Two-panel axial: CT | PSMA PET, 18F-PSMA tracer. Acquired on Siemens Biograph mCT Flow 20. PET matrix 200×200, 4.1 mm in-plane voxel size.
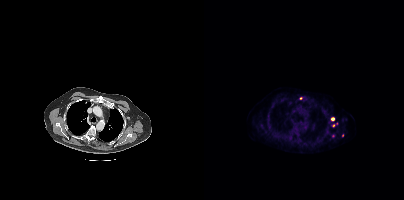
Coordinates are pixels of the whole 404×200 image, on the PET (right) panel. (showing 2 of 4 foci) Small PSMA-avid foci (2 to 4 PET voxels across) near (center x, center y): (332, 118) (333, 125).